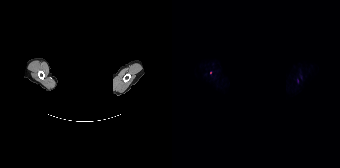
- any black rectangle over the head is a privacy mask, not anatomy
- Paired axial CT (left) and PSMA PET (right), 18F tracer
Findings: Coordinates are pixels of the whole 340×168 image, on the PET (right) panel. Small PSMA-avid focus (2 to 4 PET voxels across) near (center x, center y): (210, 72).